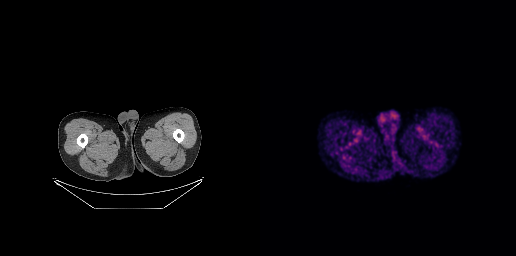
{"modality":"PSMA PET/CT","view":"axial","tracer":"68Ga","image_size":[516,256],"boxes_on":"pet_panel","coord_format":"x0,y0,x1,y1","psma_avid_lesions":false}